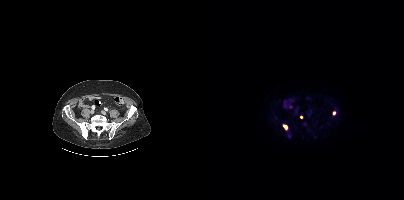
{"modality":"PSMA PET/CT","view":"axial","tracer":"18F","image_size":[404,200],"boxes_on":"pet_panel","coord_format":"x0,y0,x1,y1","lesion_bboxes":[[283,124,287,129]],"small_foci_centers":[[334,113],[301,117]]}